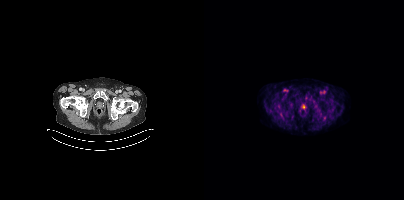
Paired axial CT (left) and PSMA PET (right), [18F]PSMA-1007 tracer. Acquired on Siemens Biograph mCT Flow 20. Slice 58 of 429. Negative for PSMA-avid disease on this slice.